Technique: Paired axial CT (left) and PSMA PET (right), [18F]PSMA-1007 tracer.
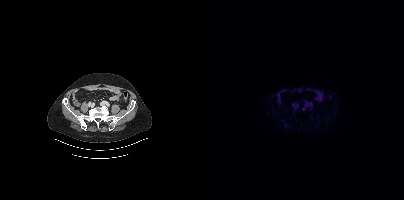
Findings: Only PSMA-avid lesion pieces thinner than 2 PET voxels on this slice (not listed).